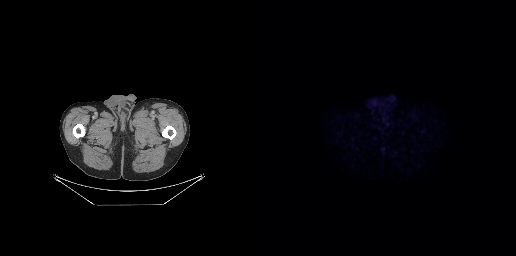
Paired axial CT (left) and PSMA PET (right), 18F tracer. Acquired on GE Discovery 690. PET matrix 256×256, 2.7 mm in-plane voxel size. No tumor lesions annotated on this slice.